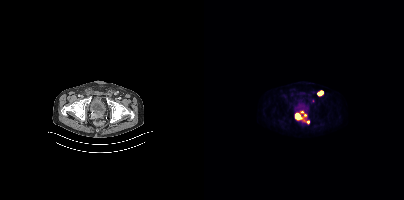
Coordinates are pixels of the whole 404×200 image, on the PET (right) panel. PSMA-avid tumor lesion bounding boxes:
| # | x0 | y0 | x1 | y1 |
|---|---|---|---|---|
| 1 | 295 | 110 | 309 | 124 |
| 2 | 317 | 90 | 323 | 95 |
Left: CT. Right: PSMA PET, same axial level, 18F tracer. Slice 60 of 411. PET matrix 200×200, 4.1 mm in-plane voxel size.